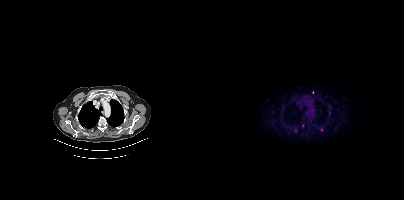
Two-panel axial: CT | PSMA PET, [18F]PSMA-1007 tracer. Coordinates are pixels of the whole 404×200 image, on the PET (right) panel. Small PSMA-avid focus (2 to 4 PET voxels across) near (center x, center y): (312, 92).